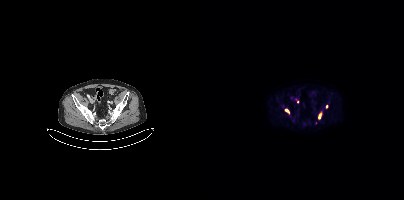
{"modality":"PSMA PET/CT","view":"axial","tracer":"18F","image_size":[404,200],"boxes_on":"pet_panel","coord_format":"x0,y0,x1,y1","partial":true,"lesion_bboxes":[],"small_foci_centers":[[319,116],[297,101],[326,106]]}